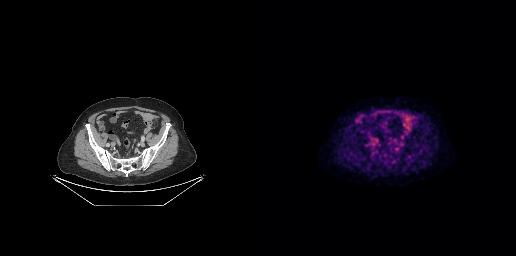
modality: PSMA PET/CT | tracer: 18F | view: axial | PET matrix: 256×256
No PSMA-avid tumor lesions on this slice.